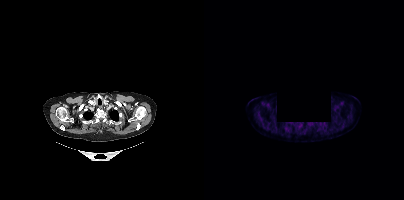
Paired axial CT (left) and PSMA PET (right), 18F tracer. De-identified by setting a rectangular region to black. Negative for PSMA-avid disease on this slice.